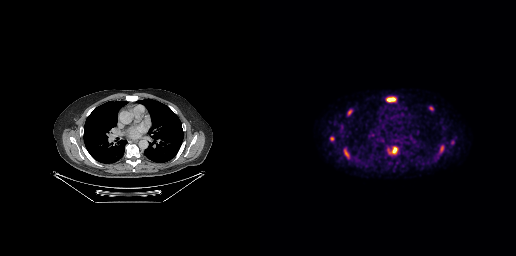
Technique: Left: CT. Right: PSMA PET, same axial level, 18F-PSMA tracer. PET matrix 256×256, 2.7 mm in-plane voxel size.
Findings: Coordinates are pixels of the whole 516×256 image, on the PET (right) panel. PSMA-avid tumor lesion bounding boxes (x0,y0,x1,y1): [386,97,396,101]; [392,147,397,153]; [347,109,352,115]; [344,149,349,157]. Small PSMA-avid foci (2 to 4 PET voxels across) near (center x, center y): (331, 138); (431, 108); (441, 150); (452, 142).